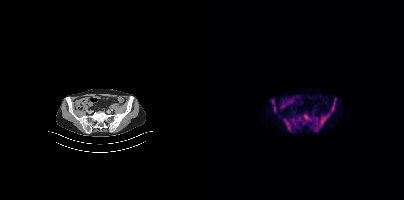
Coordinates are pixels of the whole 404×200 image, on the PET (right) panel. (showing 5 of 7 foci) PSMA-avid tumor lesion bounding boxes (x0,y0,x1,y1): [284,119,290,130]; [320,115,328,124]; [274,108,275,112]; [307,115,309,119]; [332,106,333,110]. Paired axial CT (left) and PSMA PET (right), 18F-PSMA tracer.